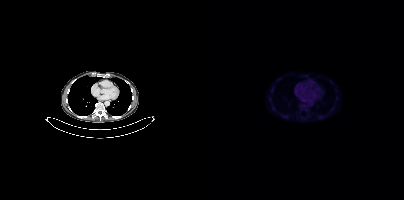
- Two-panel axial: CT | PSMA PET, 18F tracer
- slice position z = -453 mm
Findings: No PSMA-avid tumor lesions on this slice.